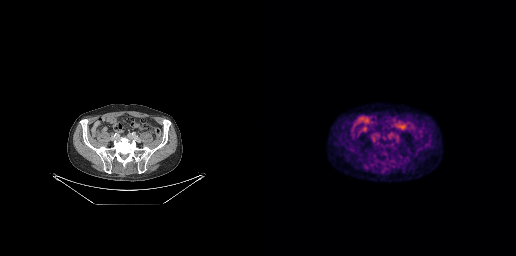
modality: PSMA PET/CT | tracer: 18F-PSMA | view: axial
This slice has no annotated PSMA-avid lesion.